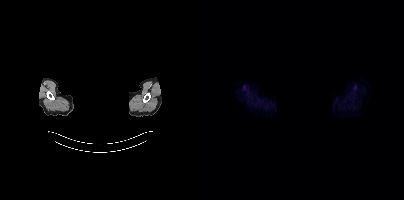
{"modality":"PSMA PET/CT","view":"axial","tracer":"[18F]PSMA-1007","image_size":[404,200],"boxes_on":"pet_panel","coord_format":"x0,y0,x1,y1","redaction":"facial region redacted","psma_avid_lesions":false}